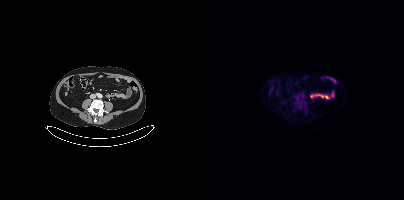
No PSMA-avid tumor lesions on this slice. Paired axial CT (left) and PSMA PET (right), 18F tracer. Acquired on Siemens Biograph mCT Flow 20.